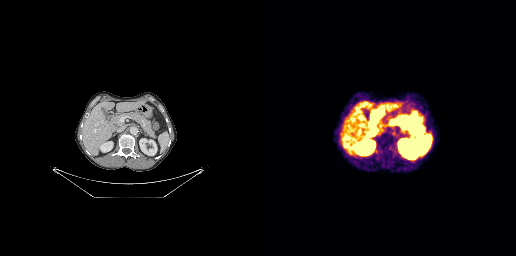
Two-panel axial: CT | PSMA PET, 68Ga tracer. Slice position z = -576 mm. PET matrix 256×256, 2.7 mm in-plane voxel size.
Coordinates are pixels of the whole 516×256 image, on the PET (right) panel. PSMA-avid tumor lesion bounding boxes:
| # | x0 | y0 | x1 | y1 |
|---|---|---|---|---|
| 1 | 380 | 127 | 385 | 132 |